Two-panel axial: CT | PSMA PET, 18F tracer. Acquired on Siemens Biograph mCT Flow 20. PET matrix 200×200, 4.1 mm in-plane voxel size.
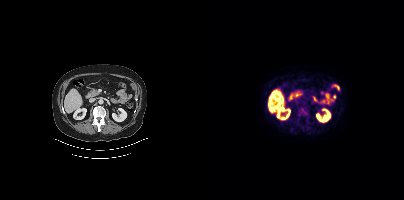
Coordinates are pixels of the whole 404×200 image, on the PET (right) panel. PSMA-avid tumor lesion bounding box (x0, y0)-(x1, y1): (297, 107)-(309, 119). Small PSMA-avid focus (2 to 4 PET voxels across) near (center x, center y): (297, 120).